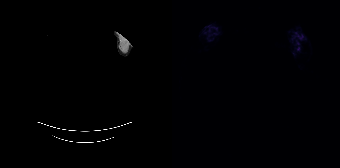
{"modality":"PSMA PET/CT","view":"axial","tracer":"68Ga","image_size":[340,168],"boxes_on":"pet_panel","coord_format":"x0,y0,x1,y1","deidentification":"face masked with black rectangle","psma_avid_lesions":false}